- Left: CT. Right: PSMA PET, same axial level, [18F]PSMA-1007 tracer
- slice 157 of 454
- PET matrix 200×200, 4.1 mm in-plane voxel size
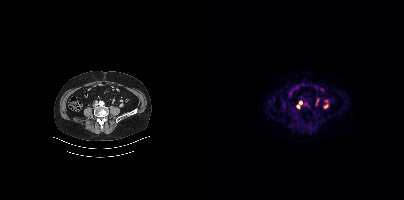
Findings: Coordinates are pixels of the whole 404×200 image, on the PET (right) panel. Small PSMA-avid foci (2 to 4 PET voxels across) near (center x, center y): (298, 106) / (300, 102).